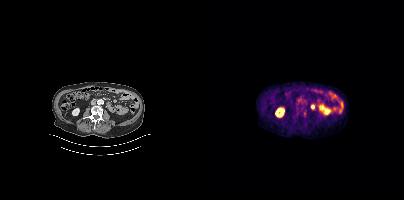
This slice has no annotated PSMA-avid lesion.